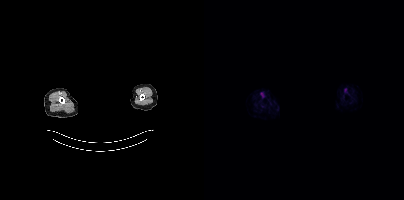
No PSMA-avid tumor lesions on this slice.
De-identified by setting a box covering the face to black before release.